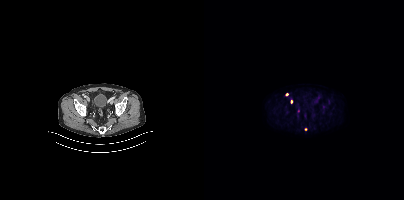
Left: CT. Right: PSMA PET, same axial level, 18F-PSMA tracer. Coordinates are pixels of the whole 404×200 image, on the PET (right) panel. Small PSMA-avid foci (2 to 4 PET voxels across) near (center x, center y): (298, 111); (291, 101).